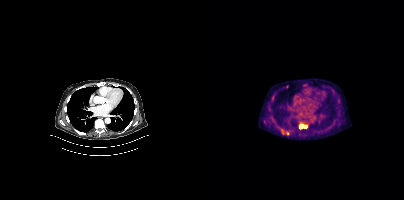
Coordinates are pixels of the whole 404×200 image, on the PET (right) panel. (showing 3 of 4 foci) PSMA-avid tumor lesion bounding box (x0,y0,x1,y1): [299,124,303,128]. Small PSMA-avid foci (2 to 4 PET voxels across) near (center x, center y): (283, 133); (287, 133).